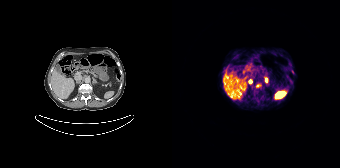
modality: PSMA PET/CT | tracer: 68Ga | view: axial | PET matrix: 168×168
Coordinates are pixels of the whole 340×168 image, on the PET (right) panel. Small PSMA-avid focus (2 to 4 PET voxels across) near (center x, center y): (257, 85).